- Paired axial CT (left) and PSMA PET (right), 18F-PSMA tracer
- slice 112 of 448
- PET matrix 200×200, 4.1 mm in-plane voxel size
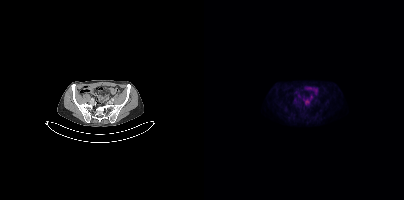
Findings: No PSMA-avid tumor lesions on this slice.